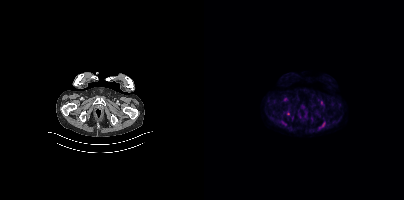
Findings: Coordinates are pixels of the whole 404×200 image, on the PET (right) panel. Small PSMA-avid focus (2 to 4 PET voxels across) near (center x, center y): (288, 113).
- Paired axial CT (left) and PSMA PET (right), 18F-PSMA tracer
- acquired on Siemens Biograph mCT Flow 20